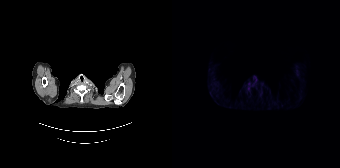
{"modality":"PSMA PET/CT","view":"axial","tracer":"18F-PSMA","image_size":[340,168],"boxes_on":"pet_panel","coord_format":"x0,y0,x1,y1","psma_avid_lesions":false}